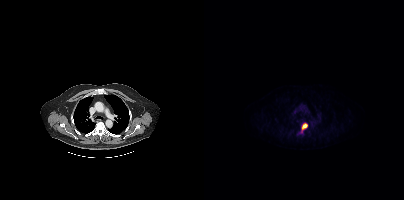
Coordinates are pixels of the whole 404×200 image, on the PET (right) panel. PSMA-avid tumor lesion bounding box (x0,y0,x1,y1): [299,123,307,133].